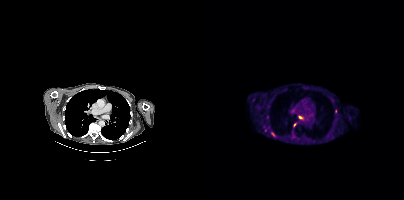
Coordinates are pixels of the whole 404×200 image, on the PET (right) panel. (showing 4 of 5 foci) PSMA-avid tumor lesion bounding box (x1, y1, x2, y2): x1=271 y1=132 x2=274 y2=136. Small PSMA-avid foci (2 to 4 PET voxels across) near (center x, center y): (294, 124) | (267, 116) | (335, 111). Paired axial CT (left) and PSMA PET (right), 18F-PSMA tracer. Acquired on Siemens Biograph mCT Flow 20. Slice 270 of 403. PET matrix 200×200, 4.1 mm in-plane voxel size.